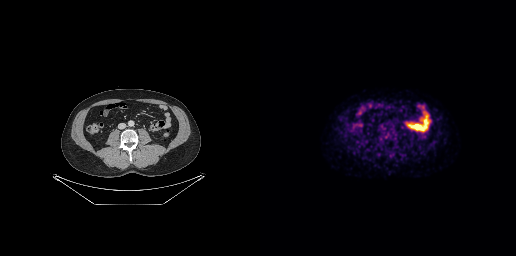
Findings: No PSMA-avid tumor lesions on this slice.
Technique: Two-panel axial: CT | PSMA PET, 18F tracer. slice position z = -503 mm. PET matrix 256×256, 2.7 mm in-plane voxel size.